modality: PSMA PET/CT | tracer: 18F-PSMA | view: axial | PET matrix: 200×200
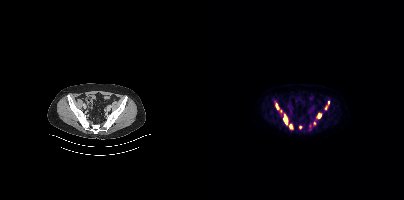
Coordinates are pixels of the whole 404×200 image, on the PET (right) panel. PSMA-avid tumor lesion bounding boxes (x1, y1, x2, y2): x1=283 y1=114 x2=288 y2=125; x1=317 y1=113 x2=321 y2=118; x1=289 y1=124 x2=293 y2=129; x1=275 y1=103 x2=279 y2=109. Small PSMA-avid foci (2 to 4 PET voxels across) near (center x, center y): (300, 127); (328, 102); (325, 108); (280, 111); (314, 122).